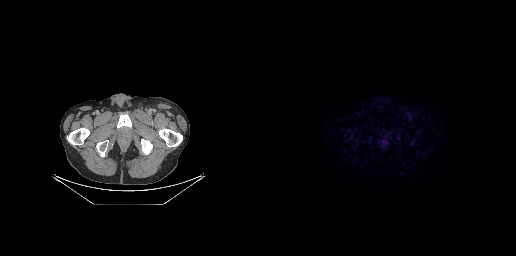
No tumor lesions annotated on this slice.